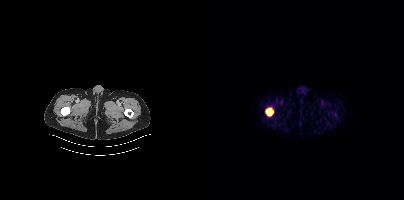
Coordinates are pixels of the whole 404×200 image, on the PET (right) panel. PSMA-avid tumor lesion bounding box (x0, y0)-(x1, y1): (266, 108)-(273, 115).